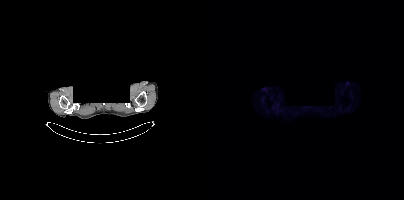
Technique: Two-panel axial: CT | PSMA PET, [18F]PSMA-1007 tracer. acquired on Siemens Biograph mCT Flow 20. slice 383 of 448.
Note: An anonymization step blacked out a rectangle over the head in this scan.
Findings: No tumor lesions annotated on this slice.